modality: PSMA PET/CT | tracer: [18F]PSMA-1007 | view: axial
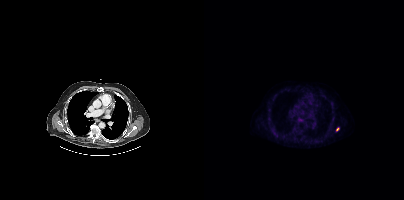
Coordinates are pixels of the whole 404×200 image, on the PET (right) panel. Small PSMA-avid focus (2 to 4 PET voxels across) near (center x, center y): (337, 129).